- Two-panel axial: CT | PSMA PET, 18F-PSMA tracer
- slice position z = -1117 mm
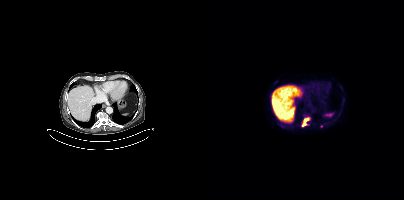
Findings: Coordinates are pixels of the whole 404×200 image, on the PET (right) panel. PSMA-avid tumor lesion bounding box (x0, y0)-(x1, y1): (302, 117)-(310, 126). Small PSMA-avid foci (2 to 4 PET voxels across) near (center x, center y): (281, 125) / (343, 99) / (321, 126) / (304, 114).